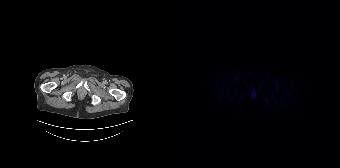
No PSMA-avid tumor lesions on this slice.
modality: PSMA PET/CT | tracer: 18F-PSMA | view: axial | PET matrix: 168×168